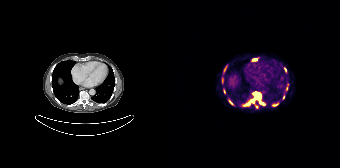
{"modality":"PSMA PET/CT","view":"axial","tracer":"[68Ga]Ga-PSMA-11","image_size":[340,168],"boxes_on":"pet_panel","coord_format":"x0,y0,x1,y1","partial":true,"lesion_bboxes":[[253,92,260,100],[287,83,288,89]],"small_foci_centers":[[247,104],[254,59],[285,69],[230,102],[257,107],[261,103],[252,101],[243,105],[283,97]]}